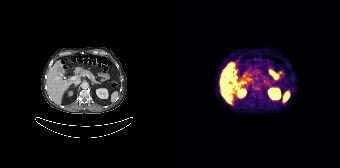
modality: PSMA PET/CT | tracer: 68Ga-PSMA | view: axial
Coordinates are pixels of the whole 340×168 image, on the PET (right) panel. (showing 3 of 4 foci) PSMA-avid tumor lesion bounding box (x1, y1, x2, y2): x1=225 y1=65 x2=231 y2=71. Small PSMA-avid foci (2 to 4 PET voxels across) near (center x, center y): (222, 72); (235, 72).